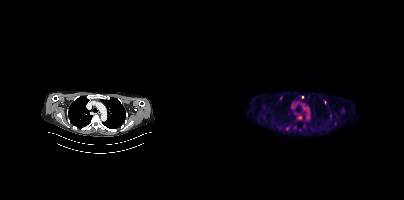
- Paired axial CT (left) and PSMA PET (right), [18F]PSMA-1007 tracer
- slice position z = -455 mm
- PET matrix 200×200, 4.1 mm in-plane voxel size
Findings: Coordinates are pixels of the whole 404×200 image, on the PET (right) panel. (showing 6 of 8 foci) Small PSMA-avid foci (2 to 4 PET voxels across) near (center x, center y): (299, 117) / (287, 128) / (281, 97) / (325, 101) / (302, 97) / (330, 115).